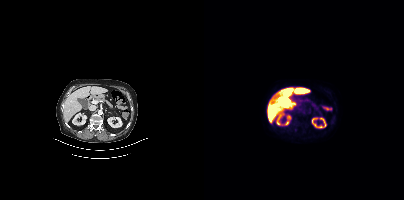
Findings: Negative for PSMA-avid disease on this slice.
Technique: Two-panel axial: CT | PSMA PET, 18F tracer. acquired on Siemens Biograph mCT Flow 20. PET matrix 200×200, 4.1 mm in-plane voxel size.